- Paired axial CT (left) and PSMA PET (right), 68Ga-PSMA tracer
- slice 116 of 263
- PET matrix 256×256, 2.7 mm in-plane voxel size
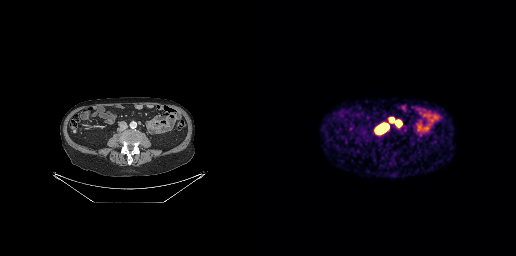
Findings: Coordinates are pixels of the whole 516×256 image, on the PET (right) panel. PSMA-avid tumor lesion bounding boxes (x0,y0,x1,y1): [376,125,387,132], [396,121,401,125]. Small PSMA-avid focus (2 to 4 PET voxels across) near (center x, center y): (392, 120).